Technique: Left: CT. Right: PSMA PET, same axial level, 68Ga-PSMA tracer. slice position z = -816 mm. PET matrix 256×256, 2.7 mm in-plane voxel size.
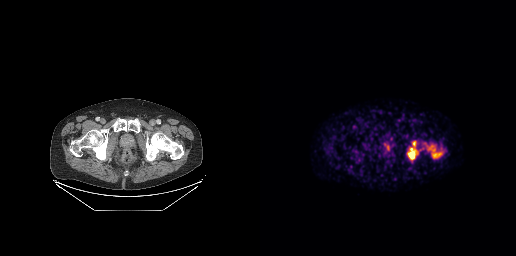
Findings: Coordinates are pixels of the whole 516×256 image, on the PET (right) panel. (showing 2 of 3 foci) PSMA-avid tumor lesion bounding boxes (x0,y0,x1,y1): [408,148,416,159] [433,153,440,157].